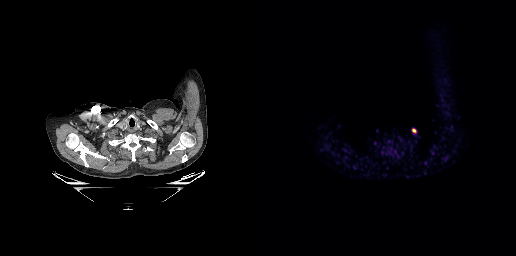
Technique: Left: CT. Right: PSMA PET, same axial level, 18F-PSMA tracer. acquired on GE Discovery 690. PET matrix 256×256, 2.7 mm in-plane voxel size.
Findings: Coordinates are pixels of the whole 516×256 image, on the PET (right) panel. Small PSMA-avid focus (2 to 4 PET voxels across) near (center x, center y): (413, 130).